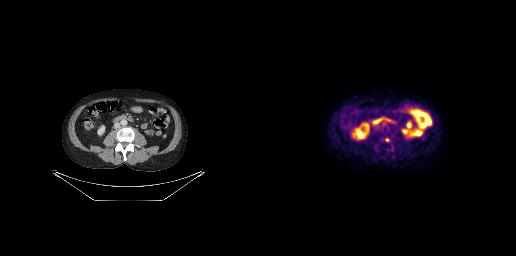
{"image_size":[516,256],"boxes_on":"pet_panel","coord_format":"x0,y0,x1,y1","lesion_bboxes":[],"small_foci_centers":[[387,139]],"modality":"PSMA PET/CT","view":"axial","tracer":"18F-PSMA"}